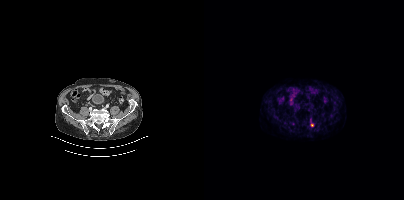
{"image_size":[404,200],"boxes_on":"pet_panel","coord_format":"x0,y0,x1,y1","lesion_bboxes":[],"small_foci_centers":[[312,125]],"modality":"PSMA PET/CT","view":"axial","tracer":"[18F]PSMA-1007"}